Left: CT. Right: PSMA PET, same axial level, 18F tracer. PET matrix 200×200, 4.1 mm in-plane voxel size.
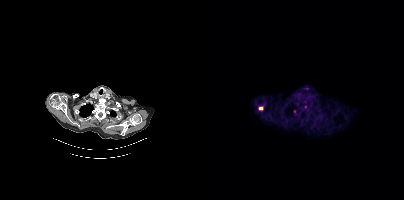
Coordinates are pixels of the whole 404×200 image, on the PET (right) panel. PSMA-avid tumor lesion bounding boxes (partial; 2 more foci not listed):
| # | x0 | y0 | x1 | y1 |
|---|---|---|---|---|
| 1 | 259 | 107 | 263 | 109 |